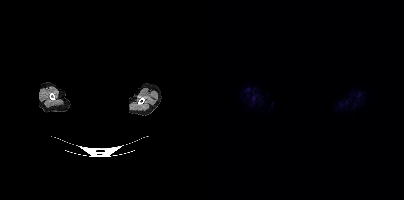
No PSMA-avid tumor lesions on this slice.
modality: PSMA PET/CT | tracer: [18F]PSMA-1007 | view: axial | PET matrix: 200×200 | deidentification: facial region redacted